Two-panel axial: CT | PSMA PET, 18F tracer. Acquired on GE Discovery 690. PET matrix 256×256, 2.7 mm in-plane voxel size.
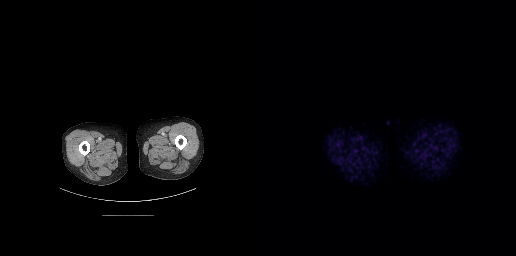
No tumor lesions annotated on this slice.